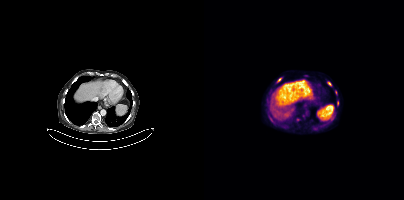
Coordinates are pixels of the whole 404×200 image, on the PET (right) panel. (showing 5 of 9 foci) PSMA-avid tumor lesion bounding boxes (x0,y0,x1,y1): [277,78,281,82] [337,101,338,105]. Small PSMA-avid foci (2 to 4 PET voxels across) near (center x, center y): (329, 83) (333, 106) (272, 121).